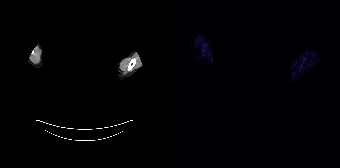
Left: CT. Right: PSMA PET, same axial level, [68Ga]Ga-PSMA-11 tracer. Face de-identified by blanking a block of the head. No tumor lesions annotated on this slice.